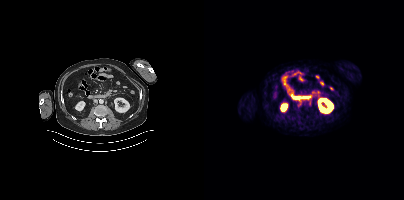
Findings: Coordinates are pixels of the whole 404×200 image, on the PET (right) panel. Small PSMA-avid focus (2 to 4 PET voxels across) near (center x, center y): (299, 105).
Technique: Left: CT. Right: PSMA PET, same axial level, 68Ga-PSMA tracer. acquired on Siemens Biograph mCT Flow 20. slice 194 of 429.